modality: PSMA PET/CT | tracer: 18F-PSMA | view: axial
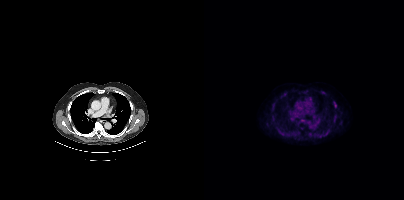
No PSMA-avid tumor lesions on this slice.